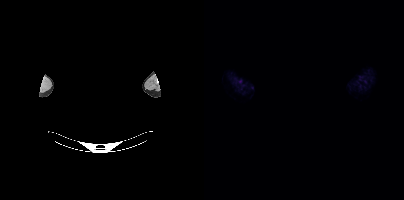
{"modality":"PSMA PET/CT","view":"axial","tracer":"18F-PSMA","image_size":[404,200],"boxes_on":"pet_panel","coord_format":"x0,y0,x1,y1","de-identification":"head region blanked (face removed)","psma_avid_lesions":false}